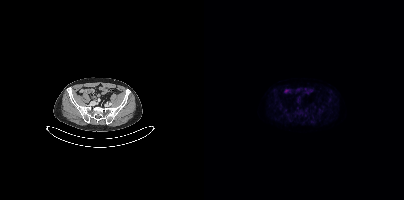
{"modality":"PSMA PET/CT","view":"axial","tracer":"[18F]PSMA-1007","image_size":[404,200],"boxes_on":"pet_panel","coord_format":"x0,y0,x1,y1","psma_avid_lesions":false}